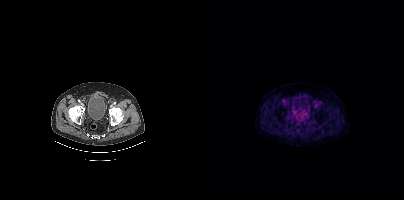
Findings: Negative for PSMA-avid disease on this slice.
- Paired axial CT (left) and PSMA PET (right), [18F]PSMA-1007 tracer